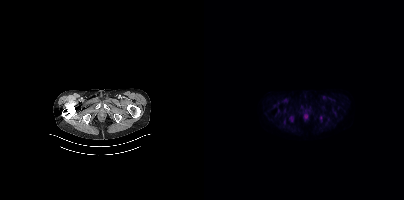
No PSMA-avid tumor lesions on this slice.